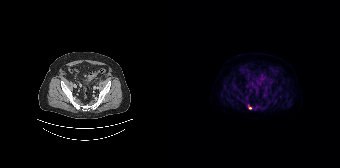
Coordinates are pixels of the whole 340×168 image, on the PET (right) panel. PSMA-avid tumor lesion bounding box (x0,y0,x1,y1): [248,105,251,109].